- Two-panel axial: CT | PSMA PET, [68Ga]Ga-PSMA-11 tracer
- slice position z = -1237 mm
- PET matrix 200×200, 4.1 mm in-plane voxel size
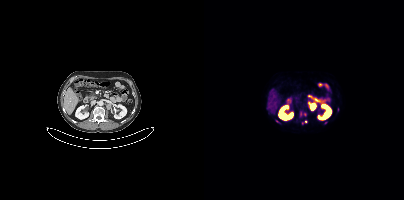
Findings: Coordinates are pixels of the whole 404×200 image, on the PET (right) panel. (showing 4 of 7 foci) Small PSMA-avid foci (2 to 4 PET voxels across) near (center x, center y): (301, 113) (277, 121) (305, 121) (325, 122).